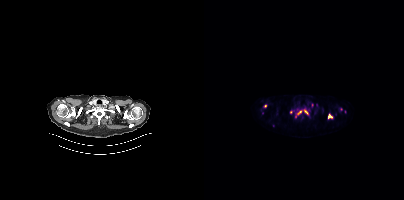
Two-panel axial: CT | PSMA PET, [18F]PSMA-1007 tracer. Slice position z = -336 mm. PET matrix 200×200, 4.1 mm in-plane voxel size.
Coordinates are pixels of the whole 404×200 image, on the PET (right) panel. PSMA-avid tumor lesion bounding boxes (partial; 1 more focus not listed):
| # | x0 | y0 | x1 | y1 |
|---|---|---|---|---|
| 1 | 328 | 114 | 332 | 117 |
Small PSMA-avid foci (2 to 4 PET voxels across) near (center x, center y): (305, 111); (299, 112); (265, 106); (290, 111).